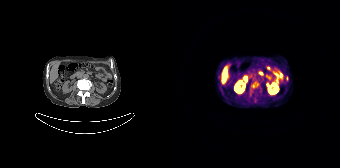
Left: CT. Right: PSMA PET, same axial level, 68Ga tracer. Acquired on Siemens Biograph 64-4R TruePoint. PET matrix 168×168, 4.1 mm in-plane voxel size. Coordinates are pixels of the whole 340×168 image, on the PET (right) panel. PSMA-avid tumor lesion bounding boxes (x0, y0)-(x1, y1): (251, 82)-(258, 87); (286, 76)-(288, 80).